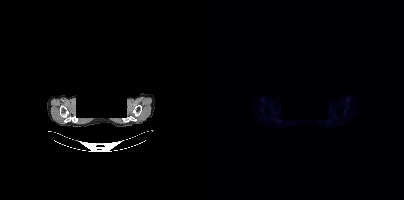
The face region was removed for patient privacy by blanking a rectangle over the head. Two-panel axial: CT | PSMA PET, [18F]PSMA-1007 tracer. Acquired on Siemens Biograph mCT Flow 20. PET matrix 200×200, 4.1 mm in-plane voxel size. This slice has no annotated PSMA-avid lesion.